Technique: Left: CT. Right: PSMA PET, same axial level, [18F]PSMA-1007 tracer. acquired on Siemens Biograph mCT Flow 20. slice 116 of 429. PET matrix 200×200, 4.1 mm in-plane voxel size.
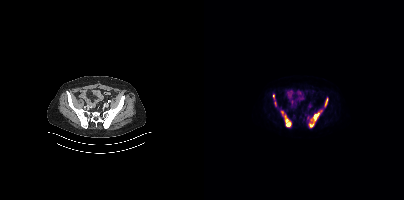
Findings: Coordinates are pixels of the whole 404×200 image, on the PET (right) panel. (showing 6 of 7 foci) PSMA-avid tumor lesion bounding boxes (x1, y1, x2, y2): x1=281 y1=111 x2=291 y2=126 / x1=313 y1=114 x2=318 y2=121 / x1=325 y1=98 x2=327 y2=106 / x1=309 y1=123 x2=313 y2=127 / x1=273 y1=94 x2=274 y2=99 / x1=275 y1=101 x2=276 y2=106.